Left: CT. Right: PSMA PET, same axial level, [18F]PSMA-1007 tracer. Slice 143 of 423. PET matrix 200×200, 4.1 mm in-plane voxel size.
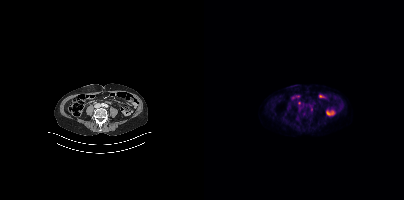
Coordinates are pixels of the whole 404×200 image, on the PET (right) panel. Small PSMA-avid focus (2 to 4 PET voxels across) near (center x, center y): (299, 103).